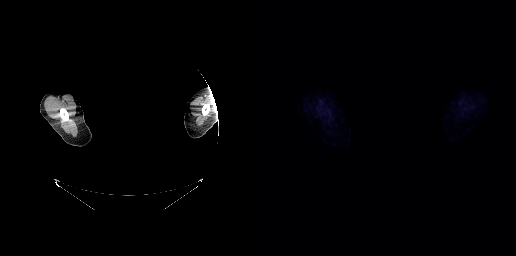
{"modality":"PSMA PET/CT","view":"axial","tracer":"[18F]PSMA-1007","image_size":[516,256],"boxes_on":"pet_panel","coord_format":"x0,y0,x1,y1","psma_avid_lesions":false,"de-identification":"facial region redacted"}